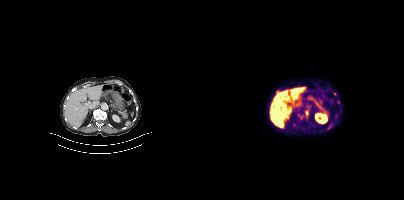
Findings: Coordinates are pixels of the whole 404×200 image, on the PET (right) panel. Small PSMA-avid foci (2 to 4 PET voxels across) near (center x, center y): (306, 113) (334, 93).
- Left: CT. Right: PSMA PET, same axial level, [18F]PSMA-1007 tracer
- acquired on Siemens Biograph mCT Flow 20